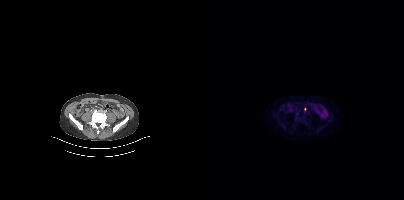
Technique: Paired axial CT (left) and PSMA PET (right), 18F tracer. slice position z = -1418 mm. PET matrix 200×200, 4.1 mm in-plane voxel size.
Findings: Coordinates are pixels of the whole 404×200 image, on the PET (right) panel. PSMA-avid tumor lesion bounding box (x0,y0,x1,y1): [304,107,306,111].